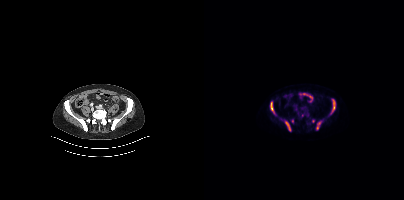
Technique: Left: CT. Right: PSMA PET, same axial level, 18F tracer. slice 103 of 395. PET matrix 200×200, 4.1 mm in-plane voxel size.
Findings: Coordinates are pixels of the whole 404×200 image, on the PET (right) panel. (showing 6 of 8 foci) PSMA-avid tumor lesion bounding boxes (x0, y0)-(x1, y1): (331, 99)-(335, 113) | (270, 101)-(274, 113) | (285, 121)-(291, 131) | (316, 121)-(322, 129). Small PSMA-avid foci (2 to 4 PET voxels across) near (center x, center y): (292, 121) | (313, 121).